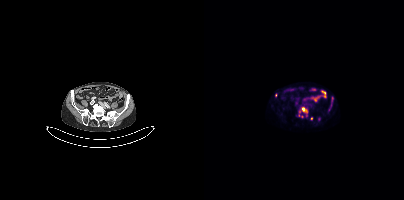
Coordinates are pixels of the whole 404×200 image, on the PET (right) panel. (showing 4 of 5 foci) PSMA-avid tumor lesion bounding box (x0, y0)-(x1, y1): (302, 107)-(307, 112). Small PSMA-avid foci (2 to 4 PET voxels across) near (center x, center y): (275, 95) / (311, 118) / (318, 119).
modality: PSMA PET/CT | tracer: [18F]PSMA-1007 | view: axial | PET matrix: 200×200